- Two-panel axial: CT | PSMA PET, [18F]PSMA-1007 tracer
- slice 5 of 263
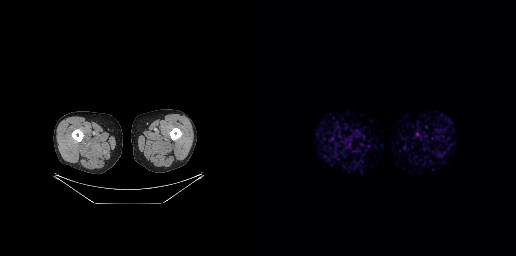
Findings: Negative for PSMA-avid disease on this slice.